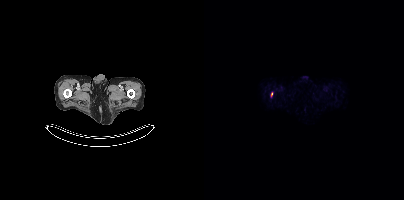
Only PSMA-avid lesion pieces thinner than 2 PET voxels on this slice (not listed).